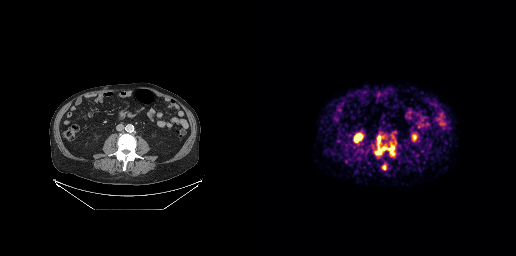
Findings: Coordinates are pixels of the whole 516×256 image, on the PET (right) panel. PSMA-avid tumor lesion bounding boxes (x0, y0)-(x1, y1): (375, 135)-(395, 155); (382, 165)-(386, 169).
Technique: Left: CT. Right: PSMA PET, same axial level, 68Ga tracer. acquired on GE Discovery 690. PET matrix 256×256, 2.7 mm in-plane voxel size.